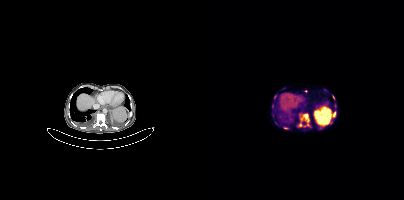
Paired axial CT (left) and PSMA PET (right), [68Ga]Ga-PSMA-11 tracer. PET matrix 200×200, 4.1 mm in-plane voxel size.
Coordinates are pixels of the whole 404×200 image, on the PET (right) panel. PSMA-avid tumor lesion bounding boxes (partial; 4 more foci not listed):
| # | x0 | y0 | x1 | y1 |
|---|---|---|---|---|
| 1 | 301 | 114 | 309 | 122 |
| 2 | 284 | 127 | 288 | 129 |
| 3 | 274 | 95 | 276 | 99 |
Small PSMA-avid foci (2 to 4 PET voxels across) near (center x, center y): (333, 114); (300, 124); (307, 124); (333, 97).